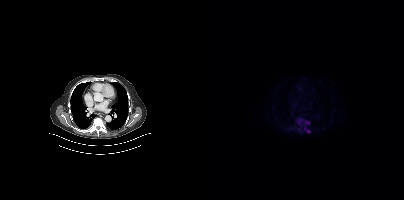
{"image_size":[404,200],"boxes_on":"pet_panel","coord_format":"x0,y0,x1,y1","lesion_bboxes":[[296,120,309,129],[304,126,310,133]],"modality":"PSMA PET/CT","view":"axial","tracer":"18F-PSMA"}